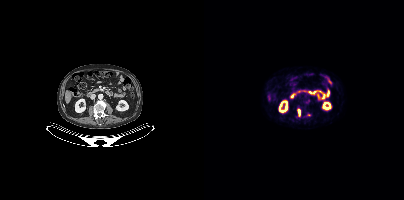
Coordinates are pixels of the whole 404×200 image, on the PET (right) panel. PSMA-avid tumor lesion bounding box (x0, y0)-(x1, y1): (298, 109)-(300, 116). Small PSMA-avid focus (2 to 4 PET voxels across) near (center x, center y): (309, 114).
modality: PSMA PET/CT | tracer: [18F]PSMA-1007 | view: axial | PET matrix: 200×200